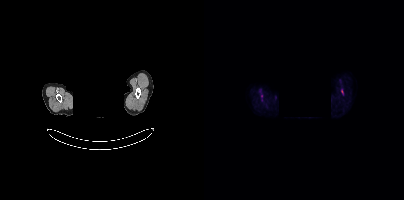
{"modality":"PSMA PET/CT","view":"axial","tracer":"[18F]PSMA-1007","image_size":[404,200],"boxes_on":"pet_panel","coord_format":"x0,y0,x1,y1","deidentification":"facial region redacted","partial":true,"lesion_bboxes":[],"small_foci_centers":[[341,91]]}